- Paired axial CT (left) and PSMA PET (right), [18F]PSMA-1007 tracer
- slice 203 of 466
- PET matrix 200×200, 4.1 mm in-plane voxel size
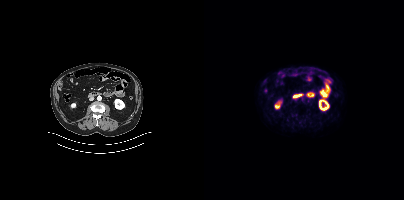
Findings: This slice has no annotated PSMA-avid lesion.